Technique: Paired axial CT (left) and PSMA PET (right), 18F tracer. PET matrix 200×200, 4.1 mm in-plane voxel size.
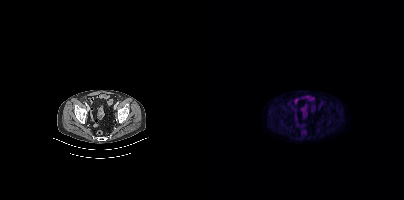
Findings: This slice has no annotated PSMA-avid lesion.